- Left: CT. Right: PSMA PET, same axial level, 18F tracer
- acquired on Siemens Biograph mCT Flow 20
- PET matrix 200×200, 4.1 mm in-plane voxel size
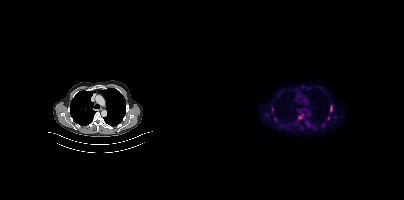
Findings: Coordinates are pixels of the whole 404×200 image, on the PET (right) panel. (showing 8 of 9 foci) PSMA-avid tumor lesion bounding boxes (x0, y0)-(x1, y1): (307, 120)-(315, 128); (329, 104)-(333, 112); (327, 116)-(330, 120); (272, 107)-(273, 111). Small PSMA-avid foci (2 to 4 PET voxels across) near (center x, center y): (323, 124); (275, 119); (267, 114); (334, 117).